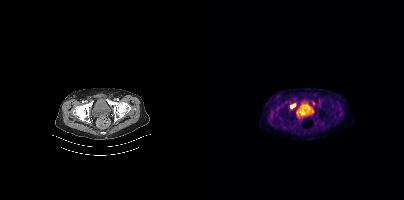
Two-panel axial: CT | PSMA PET, 18F tracer. Slice position z = -1412 mm. PET matrix 200×200, 4.1 mm in-plane voxel size.
Coordinates are pixels of the whole 404×200 image, on the PET (right) panel. PSMA-avid tumor lesion bounding boxes:
| # | x0 | y0 | x1 | y1 |
|---|---|---|---|---|
| 1 | 291 | 103 | 295 | 108 |